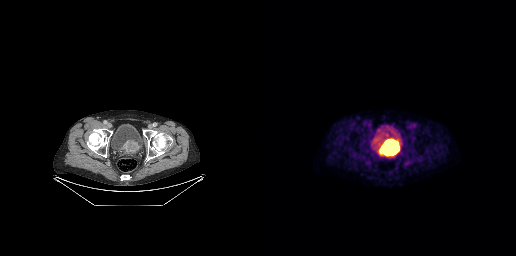
Coordinates are pixels of the whole 516×256 image, on the PET (right) panel. PSMA-avid tumor lesion bounding box (x0,y0,x1,y1): [380,140,397,154].